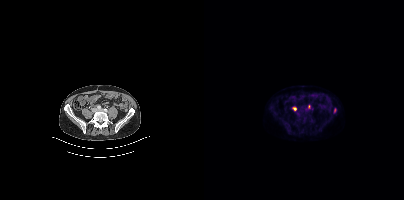
Two-panel axial: CT | PSMA PET, 18F tracer. Slice position z = -1400 mm. PET matrix 200×200, 4.1 mm in-plane voxel size. Coordinates are pixels of the whole 404×200 image, on the PET (right) panel. PSMA-avid tumor lesion bounding box (x0, y0)-(x1, y1): (334, 108)-(336, 112). Small PSMA-avid foci (2 to 4 PET voxels across) near (center x, center y): (294, 108) | (309, 106).